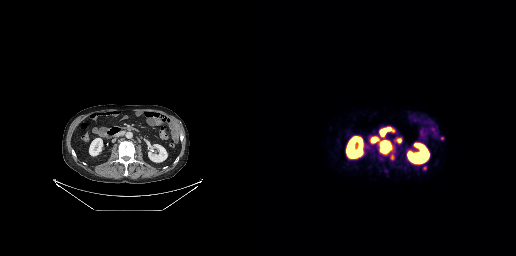
{"modality":"PSMA PET/CT","view":"axial","tracer":"68Ga-PSMA","image_size":[516,256],"boxes_on":"pet_panel","coord_format":"x0,y0,x1,y1","lesion_bboxes":[[381,141,391,152],[381,129,385,135],[387,128,394,132],[397,138,401,142],[372,138,376,141],[391,154,394,159],[423,166,426,170]],"small_foci_centers":[[442,138]]}